Technique: Two-panel axial: CT | PSMA PET, 18F-PSMA tracer. PET matrix 200×200, 4.1 mm in-plane voxel size.
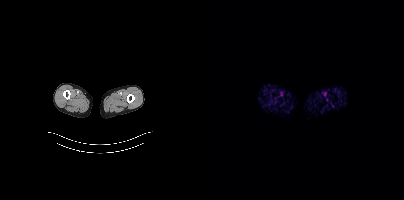
Findings: Negative for PSMA-avid disease on this slice.